modality: PSMA PET/CT | tracer: 18F-PSMA | view: axial | PET matrix: 200×200
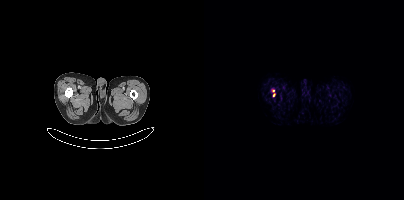
Coordinates are pixels of the whole 404×200 image, on the PET (right) panel. Small PSMA-avid foci (2 to 4 PET voxels across) near (center x, center y): (273, 90) | (273, 95).